Paired axial CT (left) and PSMA PET (right), [18F]PSMA-1007 tracer. PET matrix 200×200, 4.1 mm in-plane voxel size.
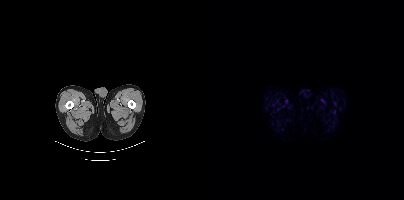
This slice has no annotated PSMA-avid lesion.